- Paired axial CT (left) and PSMA PET (right), [68Ga]Ga-PSMA-11 tracer
- slice position z = -858 mm
- PET matrix 256×256, 2.7 mm in-plane voxel size
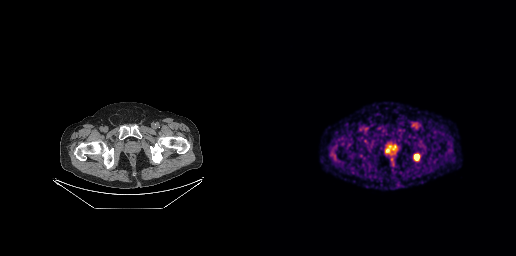
Findings: Coordinates are pixels of the whole 516×256 image, on the PET (right) panel. PSMA-avid tumor lesion bounding box (x0, y0)-(x1, y1): (414, 154)-(419, 159).